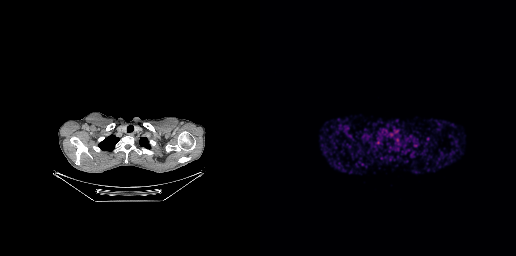
Left: CT. Right: PSMA PET, same axial level, 68Ga tracer. Slice position z = -286 mm. PET matrix 256×256, 2.7 mm in-plane voxel size. No tumor lesions annotated on this slice.